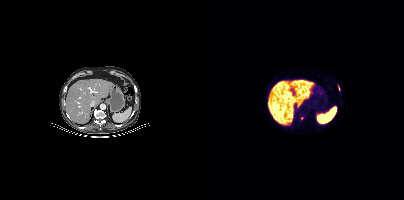
- Paired axial CT (left) and PSMA PET (right), 18F tracer
Findings: Only PSMA-avid lesion pieces thinner than 2 PET voxels on this slice (not listed).